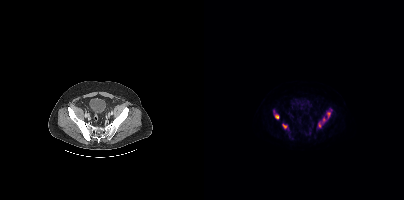
Paired axial CT (left) and PSMA PET (right), 18F-PSMA tracer.
Coordinates are pixels of the whole 404×200 image, on the PET (right) panel. PSMA-avid tumor lesion bounding boxes (partial; 2 more foci not listed):
| # | x0 | y0 | x1 | y1 |
|---|---|---|---|---|
| 1 | 318 | 117 | 326 | 127 |
| 2 | 275 | 114 | 279 | 119 |
| 3 | 327 | 112 | 330 | 118 |
| 4 | 282 | 124 | 287 | 128 |